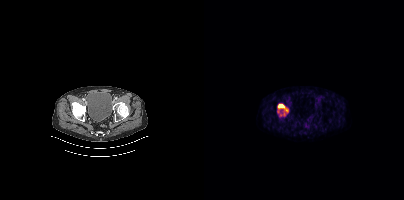
- Left: CT. Right: PSMA PET, same axial level, 18F-PSMA tracer
- PET matrix 200×200, 4.1 mm in-plane voxel size
Findings: Coordinates are pixels of the whole 404×200 image, on the PET (right) panel. PSMA-avid tumor lesion bounding box (x1, y1, x2, y2): x1=277 y1=104 x2=288 y2=116.